- Paired axial CT (left) and PSMA PET (right), [18F]PSMA-1007 tracer
- acquired on Siemens Biograph mCT Flow 20
- PET matrix 200×200, 4.1 mm in-plane voxel size
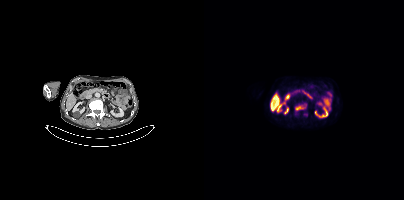
Findings: Coordinates are pixels of the whole 404×200 image, on the PET (right) panel. PSMA-avid tumor lesion bounding box (x0,y0,x1,y1): [296,106,303,110].